Left: CT. Right: PSMA PET, same axial level, 18F tracer. Acquired on Siemens Biograph mCT Flow 20. PET matrix 200×200, 4.1 mm in-plane voxel size.
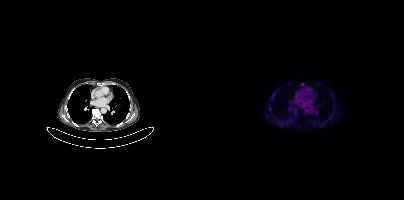
Only PSMA-avid lesion pieces thinner than 2 PET voxels on this slice (not listed).